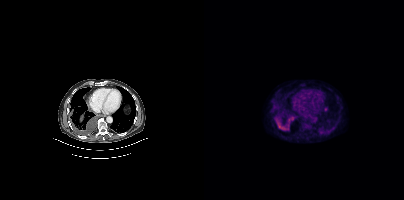
Coordinates are pixels of the whole 404×200 image, on the PET (right) panel. PSMA-avid tumor lesion bounding boxes (x0,y0,x1,y1): [276,119,287,130], [288,115,295,122].